Paired axial CT (left) and PSMA PET (right), [18F]PSMA-1007 tracer. Slice position z = -891 mm. PET matrix 256×256, 2.7 mm in-plane voxel size.
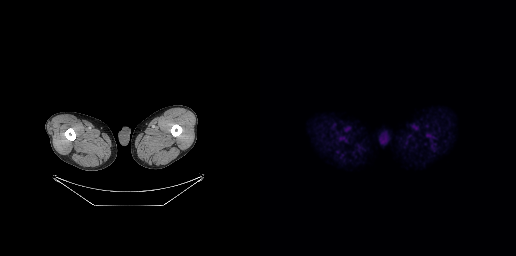
No tumor lesions annotated on this slice.